modality: PSMA PET/CT | tracer: 18F-PSMA | view: axial
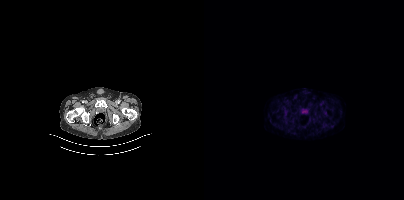
This slice has no annotated PSMA-avid lesion.